Left: CT. Right: PSMA PET, same axial level, 68Ga tracer. Slice 127 of 195. PET matrix 168×168, 4.1 mm in-plane voxel size.
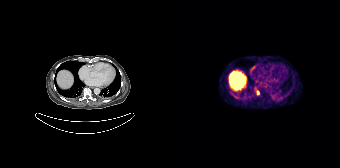
Coordinates are pixels of the whole 340×168 image, on the PET (right) panel. Small PSMA-avid focus (2 to 4 PET voxels across) near (center x, center y): (258, 92).